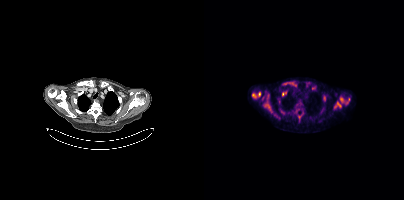
Findings: Coordinates are pixels of the whole 404×200 image, on the PET (right) panel. PSMA-avid tumor lesion bounding boxes (x0,y0,x1,y1): [264,104,272,112]; [282,81,293,85]; [334,101,341,108]; [340,97,343,102]; [282,92,286,95]; [258,92,260,96]. Small PSMA-avid foci (2 to 4 PET voxels across) near (center x, center y): (253, 95); (299, 117); (267, 96); (348, 99); (347, 102).
Technique: Left: CT. Right: PSMA PET, same axial level, [18F]PSMA-1007 tracer. acquired on Siemens Biograph mCT Flow 20. PET matrix 200×200, 4.1 mm in-plane voxel size.